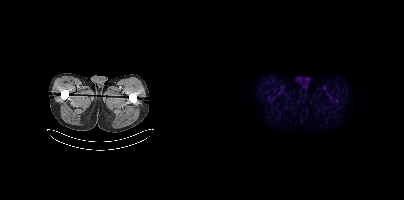
No PSMA-avid tumor lesions on this slice.